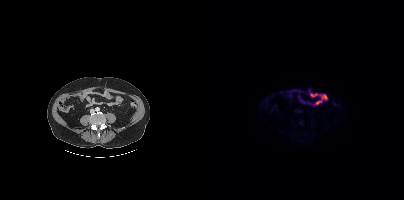
- Left: CT. Right: PSMA PET, same axial level, 18F-PSMA tracer
- acquired on Siemens Biograph mCT Flow 20
- PET matrix 200×200, 4.1 mm in-plane voxel size
Findings: No tumor lesions annotated on this slice.